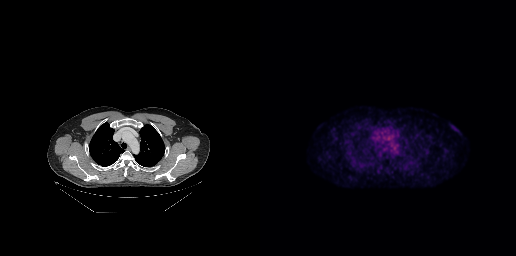
Two-panel axial: CT | PSMA PET, 18F-PSMA tracer. Slice position z = -188 mm. PET matrix 256×256, 2.7 mm in-plane voxel size. No PSMA-avid tumor lesions on this slice.